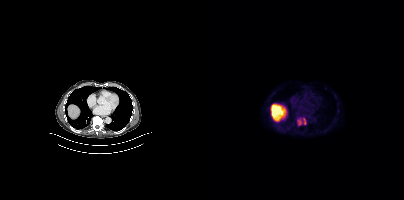
Coordinates are pixels of the whole 404×200 image, on the PET (right) panel. PSMA-avid tumor lesion bounding boxes:
| # | x0 | y0 | x1 | y1 |
|---|---|---|---|---|
| 1 | 297 | 118 | 306 | 125 |
Paired axial CT (left) and PSMA PET (right), 18F-PSMA tracer. Slice 262 of 421.